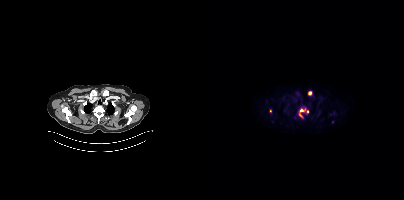
{"modality":"PSMA PET/CT","view":"axial","tracer":"18F-PSMA","image_size":[404,200],"boxes_on":"pet_panel","coord_format":"x0,y0,x1,y1","lesion_bboxes":[[299,108,305,117],[308,91,311,95]],"small_foci_centers":[[307,111],[270,111]]}